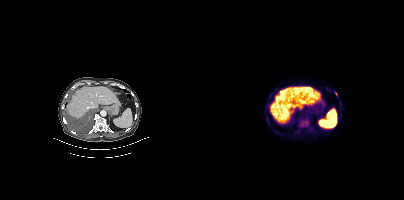
Coordinates are pixels of the whole 404×200 image, on the PET (right) panel. PSMA-avid tumor lesion bounding boxes (x1, y1, x2, y2): x1=299 y1=118 x2=308 y2=127 / x1=267 y1=118 x2=269 y2=123. Small PSMA-avid focus (2 to 4 PET voxels across) near (center x, center y): (336, 93).